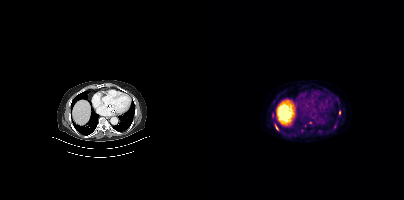
Paired axial CT (left) and PSMA PET (right), [18F]PSMA-1007 tracer. Slice 259 of 407. Coordinates are pixels of the whole 404×200 image, on the PET (right) panel. (showing 7 of 8 foci) PSMA-avid tumor lesion bounding boxes (x0, y0)-(x1, y1): (272, 113)-(274, 118); (334, 124)-(336, 128); (275, 125)-(278, 130); (339, 110)-(340, 114). Small PSMA-avid foci (2 to 4 PET voxels across) near (center x, center y): (310, 122); (304, 125); (294, 135).